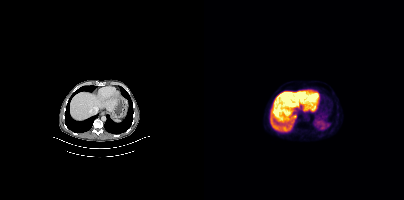
{"modality":"PSMA PET/CT","view":"axial","tracer":"[18F]PSMA-1007","image_size":[404,200],"boxes_on":"pet_panel","coord_format":"x0,y0,x1,y1","psma_avid_lesions":false}